Technique: Paired axial CT (left) and PSMA PET (right), 18F-PSMA tracer. acquired on Siemens Biograph mCT Flow 20. PET matrix 200×200, 4.1 mm in-plane voxel size.
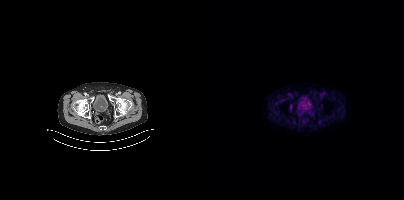
Findings: Coordinates are pixels of the whole 404×200 image, on the PET (right) panel. PSMA-avid tumor lesion bounding box (x0,y0,x1,y1): [290,104,292,108].